modality: PSMA PET/CT | tracer: 68Ga-PSMA | view: axial
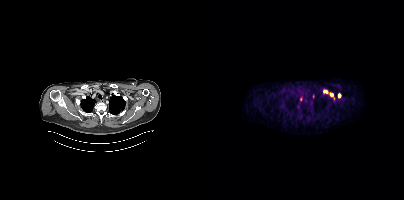
Coordinates are pixels of the whole 404×200 image, on the PET (right) panel. (showing 4 of 5 foci) PSMA-avid tumor lesion bounding box (x1, y1, x2, y2): x1=323 y1=90 x2=327 y2=93. Small PSMA-avid foci (2 to 4 PET voxels across) near (center x, center y): (331, 94) / (339, 95) / (313, 96).